Paired axial CT (left) and PSMA PET (right), 68Ga-PSMA tracer. PET matrix 168×168, 4.1 mm in-plane voxel size.
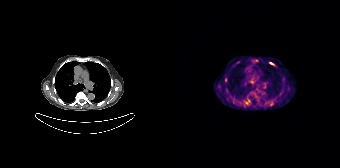
Coordinates are pixels of the whole 340×168 image, on the PET (right) panel. PSMA-avid tumor lesion bounding boxes (partial; 1 more focus not listed):
| # | x0 | y0 | x1 | y1 |
|---|---|---|---|---|
| 1 | 243 | 98 | 250 | 106 |
| 2 | 250 | 78 | 254 | 82 |
| 3 | 252 | 59 | 258 | 62 |
| 4 | 270 | 101 | 273 | 105 |
Small PSMA-avid foci (2 to 4 PET voxels across) near (center x, center y): (225, 79); (258, 100); (271, 63).